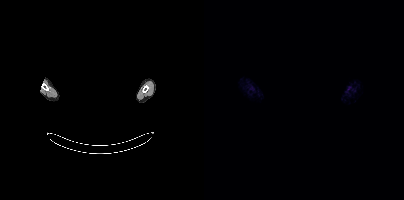
{"modality":"PSMA PET/CT","view":"axial","tracer":"[18F]PSMA-1007","image_size":[404,200],"boxes_on":"pet_panel","coord_format":"x0,y0,x1,y1","deidentification":"privacy mask over head","psma_avid_lesions":false}